Paired axial CT (left) and PSMA PET (right), 18F-PSMA tracer.
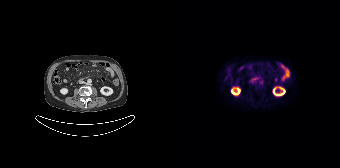
This slice has no annotated PSMA-avid lesion.